Left: CT. Right: PSMA PET, same axial level, [18F]PSMA-1007 tracer.
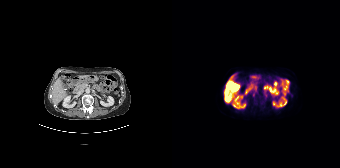
Only PSMA-avid lesion pieces thinner than 2 PET voxels on this slice (not listed).